modality: PSMA PET/CT | tracer: [68Ga]Ga-PSMA-11 | view: axial | PET matrix: 168×168 | redaction: facial region redacted
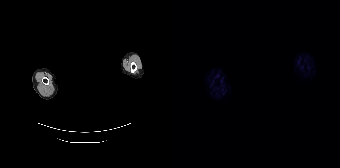
This slice has no annotated PSMA-avid lesion.